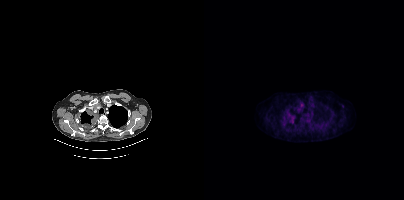
Left: CT. Right: PSMA PET, same axial level, [18F]PSMA-1007 tracer. Acquired on Siemens Biograph mCT Flow 20. This slice has no annotated PSMA-avid lesion.